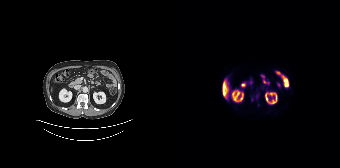
{"modality":"PSMA PET/CT","view":"axial","tracer":"18F-PSMA","image_size":[340,168],"boxes_on":"pet_panel","coord_format":"x0,y0,x1,y1","psma_avid_lesions":false}